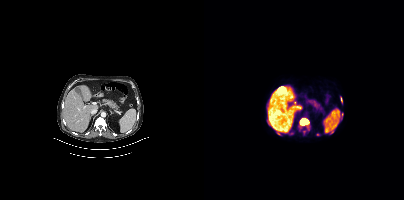
{"modality":"PSMA PET/CT","view":"axial","tracer":"[18F]PSMA-1007","image_size":[404,200],"boxes_on":"pet_panel","coord_format":"x0,y0,x1,y1","partial":true,"lesion_bboxes":[[300,118,308,125]]}